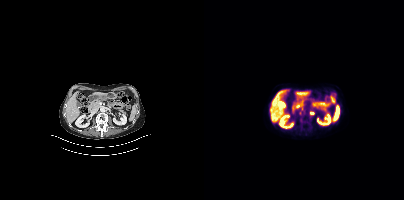
Coordinates are pixels of the whole 404×200 image, on the PET (right) panel. PSMA-avid tumor lesion bounding box (x0, y0)-(x1, y1): (310, 111)-(314, 114). Small PSMA-avid foci (2 to 4 PET voxels across) near (center x, center y): (302, 109) / (300, 113).